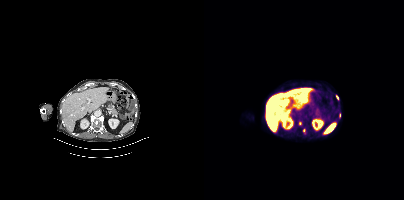
Technique: Left: CT. Right: PSMA PET, same axial level, 18F tracer. acquired on Siemens Biograph mCT Flow 20. slice 223 of 411. PET matrix 200×200, 4.1 mm in-plane voxel size.
Findings: Coordinates are pixels of the whole 404×200 image, on the PET (right) panel. PSMA-avid tumor lesion bounding boxes (x0,y0,x1,y1): [336,95,338,100], [339,113,340,117]. Small PSMA-avid foci (2 to 4 PET voxels across) near (center x, center y): (304, 130), (300, 123).